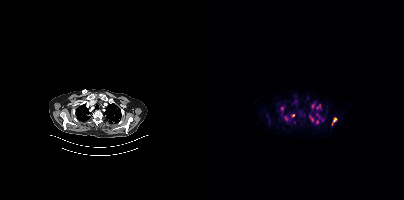
- Left: CT. Right: PSMA PET, same axial level, 18F-PSMA tracer
Findings: Coordinates are pixels of the whole 404×200 image, on the PET (right) panel. (showing 9 of 12 foci) PSMA-avid tumor lesion bounding boxes (x0, y0)-(x1, y1): (316, 104)-(321, 109); (333, 118)-(336, 122). Small PSMA-avid foci (2 to 4 PET voxels across) near (center x, center y): (313, 105); (312, 119); (293, 115); (282, 108); (286, 118); (317, 122); (294, 122).